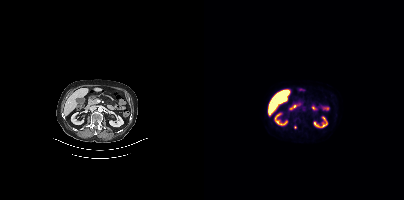
Findings: Coordinates are pixels of the whole 404×200 image, on the PET (right) panel. Small PSMA-avid focus (2 to 4 PET voxels across) near (center x, center y): (295, 127).
- Left: CT. Right: PSMA PET, same axial level, 18F-PSMA tracer